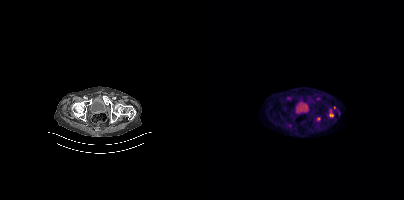
Left: CT. Right: PSMA PET, same axial level, [18F]PSMA-1007 tracer. Acquired on Siemens Biograph mCT Flow 20. Coordinates are pixels of the whole 404×200 image, on the PET (right) panel. Small PSMA-avid focus (2 to 4 PET voxels across) near (center x, center y): (317, 98).